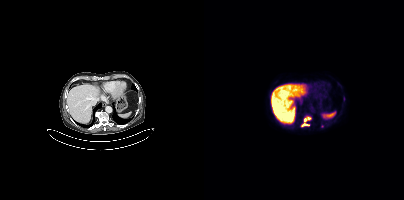
Findings: Coordinates are pixels of the whole 404×200 image, on the PET (right) panel. PSMA-avid tumor lesion bounding boxes (x0, y0)-(x1, y1): (304, 116)-(310, 121) / (302, 123)-(309, 126) / (343, 97)-(345, 101). Small PSMA-avid focus (2 to 4 PET voxels across) near (center x, center y): (322, 126).
Technique: Two-panel axial: CT | PSMA PET, [18F]PSMA-1007 tracer. acquired on Siemens Biograph mCT Flow 20. slice 238 of 403.